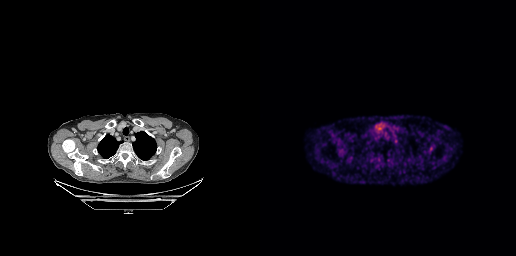
This slice has no annotated PSMA-avid lesion.